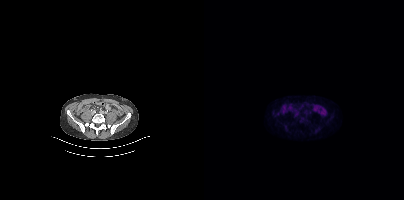
Only PSMA-avid lesion pieces thinner than 2 PET voxels on this slice (not listed).